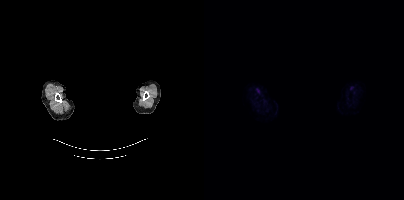
de-identification: head region blanked (face removed) | modality: PSMA PET/CT | tracer: [18F]PSMA-1007 | view: axial | PET matrix: 200×200
Negative for PSMA-avid disease on this slice.